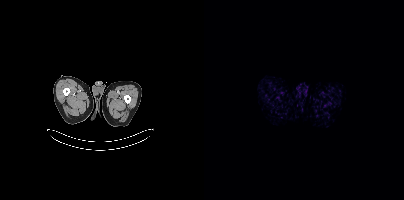
No PSMA-avid tumor lesions on this slice.